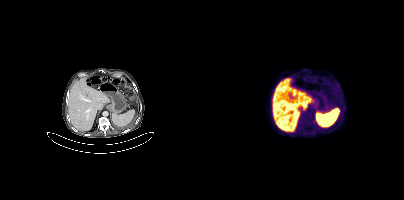
Technique: Paired axial CT (left) and PSMA PET (right), 18F tracer. slice position z = -1196 mm.
Findings: Negative for PSMA-avid disease on this slice.